Technique: Left: CT. Right: PSMA PET, same axial level, [18F]PSMA-1007 tracer. acquired on GE Discovery 690. slice 7 of 263.
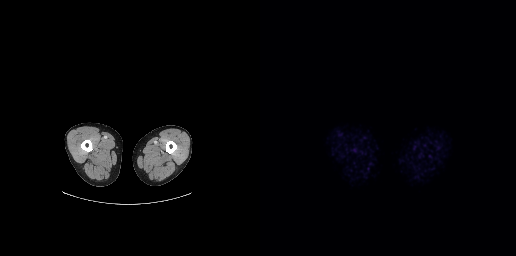
Findings: Negative for PSMA-avid disease on this slice.